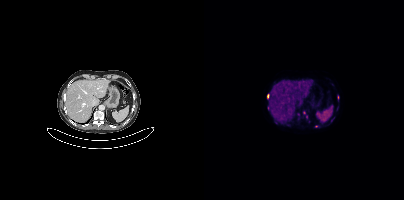
{"modality":"PSMA PET/CT","view":"axial","tracer":"68Ga-PSMA","image_size":[404,200],"boxes_on":"pet_panel","coord_format":"x0,y0,x1,y1","partial":true,"lesion_bboxes":[],"small_foci_centers":[[267,95],[306,116],[316,126]]}